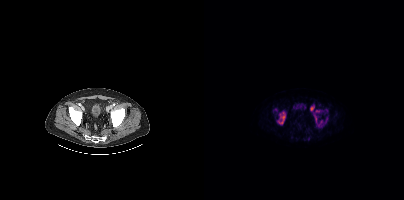
{"modality":"PSMA PET/CT","view":"axial","tracer":"18F","image_size":[404,200],"boxes_on":"pet_panel","coord_format":"x0,y0,x1,y1","partial":true,"lesion_bboxes":[[278,112,285,123],[314,114,316,122],[318,120,322,126]],"small_foci_centers":[[317,111]]}